Paired axial CT (left) and PSMA PET (right), 18F-PSMA tracer. PET matrix 200×200, 4.1 mm in-plane voxel size.
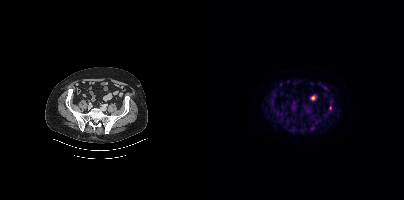
Coordinates are pixels of the whole 404×200 image, on the PET (right) panel. Small PSMA-avid focus (2 to 4 PET voxels across) near (center x, center y): (330, 108).